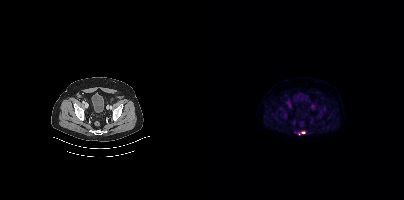
- Paired axial CT (left) and PSMA PET (right), 18F tracer
- PET matrix 200×200, 4.1 mm in-plane voxel size
Findings: Coordinates are pixels of the whole 404×200 image, on the PET (right) panel. PSMA-avid tumor lesion bounding box (x0, y0)-(x1, y1): (298, 131)-(305, 134).